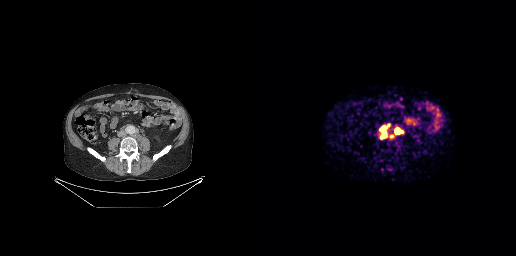
Two-panel axial: CT | PSMA PET, 68Ga-PSMA tracer. Slice 42 of 189. Coordinates are pixels of the whole 516×256 image, on the PET (right) panel. PSMA-avid tumor lesion bounding boxes (x0, y0)-(x1, y1): (380, 124)-(389, 138); (395, 128)-(403, 133). Small PSMA-avid focus (2 to 4 PET voxels across) near (center x, center y): (391, 136).